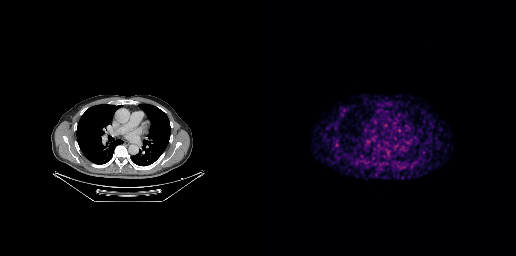
{"modality":"PSMA PET/CT","view":"axial","tracer":"[18F]PSMA-1007","image_size":[516,256],"boxes_on":"pet_panel","coord_format":"x0,y0,x1,y1","psma_avid_lesions":false}